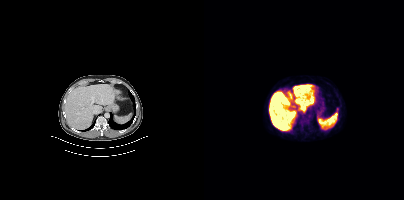
{"modality":"PSMA PET/CT","view":"axial","tracer":"18F-PSMA","image_size":[404,200],"boxes_on":"pet_panel","coord_format":"x0,y0,x1,y1","psma_avid_lesions":false}